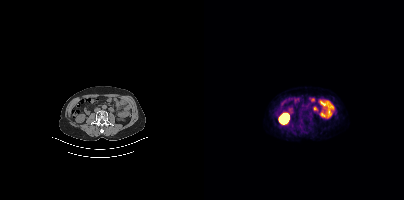
Negative for PSMA-avid disease on this slice. Paired axial CT (left) and PSMA PET (right), [68Ga]Ga-PSMA-11 tracer. Acquired on Siemens Biograph mCT Flow 20.